Any black rectangle over the head is a privacy mask, not anatomy. Paired axial CT (left) and PSMA PET (right), 68Ga tracer. Acquired on Siemens Biograph mCT Flow 20. PET matrix 200×200, 4.1 mm in-plane voxel size.
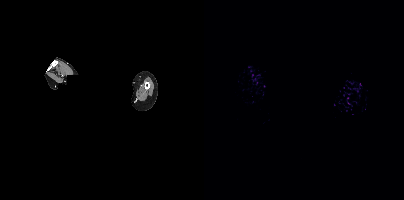
This slice has no annotated PSMA-avid lesion.